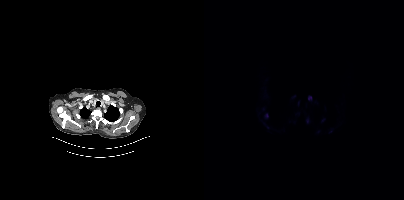
Coordinates are pixels of the whole 404×200 image, on the PET (right) panel. (showing 3 of 4 foci) PSMA-avid tumor lesion bounding box (x1, y1, x2, y2): x1=308 y1=96 x2=311 y2=100. Small PSMA-avid foci (2 to 4 PET voxels across) near (center x, center y): (307, 120) | (266, 115).
modality: PSMA PET/CT | tracer: [18F]PSMA-1007 | view: axial | PET matrix: 200×200